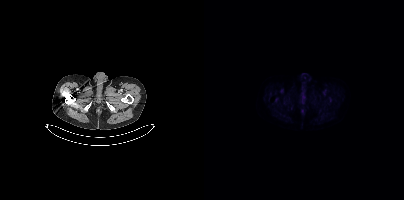
{"modality":"PSMA PET/CT","view":"axial","tracer":"18F","image_size":[404,200],"boxes_on":"pet_panel","coord_format":"x0,y0,x1,y1","psma_avid_lesions":false}